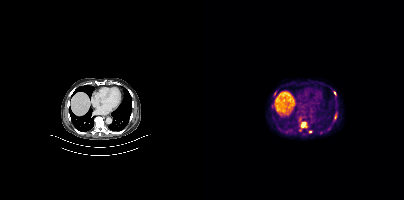
{"image_size":[404,200],"boxes_on":"pet_panel","coord_format":"x0,y0,x1,y1","partial":true,"lesion_bboxes":[[301,122,307,127]],"small_foci_centers":[[334,92],[310,131],[274,93],[335,117]],"modality":"PSMA PET/CT","view":"axial","tracer":"18F"}